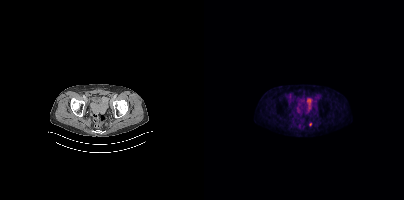
modality: PSMA PET/CT | tracer: 18F | view: axial
Coordinates are pixels of the whole 404×200 image, on the PET (right) panel. Small PSMA-avid focus (2 to 4 PET voxels across) near (center x, center y): (310, 123).